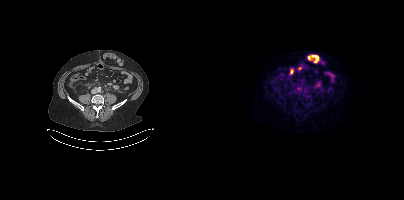
Coordinates are pixels of the whole 404×200 image, on the PET (right) panel. PSMA-avid tumor lesion bounding box (x0,y0,x1,y1): [303,89,307,94]. Small PSMA-avid focus (2 to 4 PET voxels across) near (center x, center y): (307, 96).